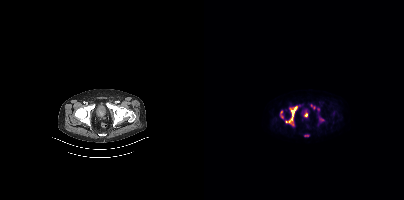
Paired axial CT (left) and PSMA PET (right), 18F-PSMA tracer. PET matrix 200×200, 4.1 mm in-plane voxel size. Coordinates are pixels of the whole 404×200 image, on the PET (right) panel. (showing 5 of 7 foci) PSMA-avid tumor lesion bounding boxes (x0,y0,x1,y1): [289,107,296,123] [311,104,315,109]. Small PSMA-avid foci (2 to 4 PET voxels across) near (center x, center y): (306, 114) (322, 119) (286, 121).